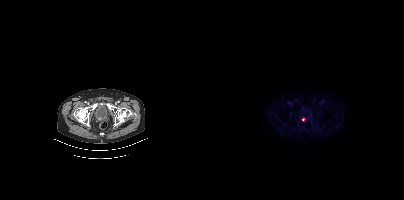
Coordinates are pixels of the whole 404×200 image, on the PET (right) panel. Small PSMA-avid focus (2 to 4 PET voxels across) near (center x, center y): (303, 119). Paired axial CT (left) and PSMA PET (right), 18F tracer. Acquired on Siemens Biograph mCT Flow 20.